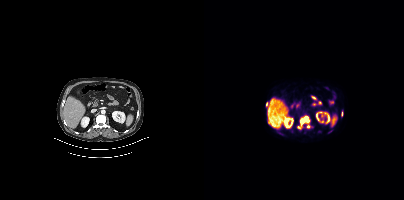
- Two-panel axial: CT | PSMA PET, 18F-PSMA tracer
- PET matrix 200×200, 4.1 mm in-plane voxel size
Findings: Coordinates are pixels of the whole 404×200 image, on the PET (right) panel. (showing 3 of 5 foci) PSMA-avid tumor lesion bounding box (x0, y0)-(x1, y1): (300, 116)-(309, 125). Small PSMA-avid foci (2 to 4 PET voxels across) near (center x, center y): (266, 103); (308, 126).